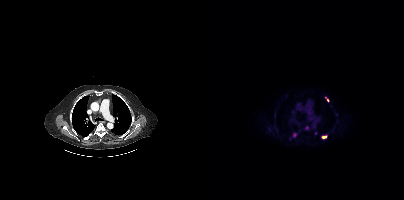
{"modality":"PSMA PET/CT","view":"axial","tracer":"[18F]PSMA-1007","image_size":[404,200],"boxes_on":"pet_panel","coord_format":"x0,y0,x1,y1","lesion_bboxes":[[321,135,327,138]],"small_foci_centers":[[307,127]]}